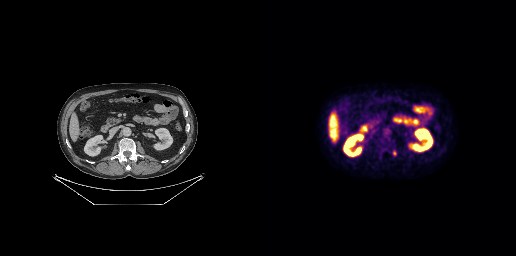
Coordinates are pixels of the whole 516×256 image, on the PET (right) panel. Small PSMA-avid focus (2 to 4 PET voxels across) near (center x, center y): (394, 153).